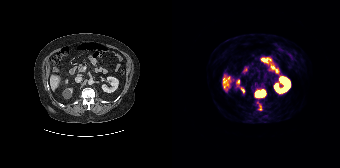
Coordinates are pixels of the whole 340×168 image, on the PET (right) panel. (showing 1 of 2 foci) PSMA-avid tumor lesion bounding box (x0,y0,x1,y1): [255,89,266,97].